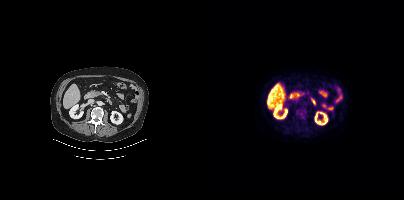
{"modality":"PSMA PET/CT","view":"axial","tracer":"[18F]PSMA-1007","image_size":[404,200],"boxes_on":"pet_panel","coord_format":"x0,y0,x1,y1","psma_avid_lesions":false}